- Paired axial CT (left) and PSMA PET (right), [18F]PSMA-1007 tracer
- PET matrix 200×200, 4.1 mm in-plane voxel size
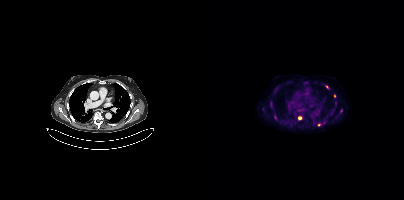
Findings: Coordinates are pixels of the whole 404×200 image, on the PET (right) panel. PSMA-avid tumor lesion bounding box (x0,y0,x1,y1): [298,116,302,119]. Small PSMA-avid foci (2 to 4 PET voxels across) near (center x, center y): (327, 86) (334, 96) (319, 124) (275, 117) (341, 110).